Technique: Paired axial CT (left) and PSMA PET (right), [18F]PSMA-1007 tracer. slice position z = -496 mm. PET matrix 200×200, 4.1 mm in-plane voxel size.
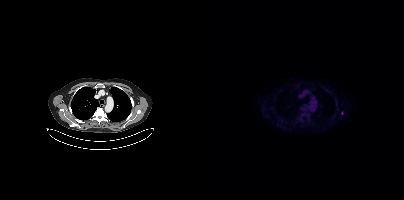
Findings: Only PSMA-avid lesion pieces thinner than 2 PET voxels on this slice (not listed).